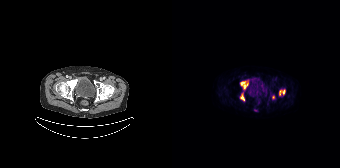
Coordinates are pixels of the whole 340×168 image, on the PET (right) panel. PSMA-avid tumor lesion bounding boxes (x0, y0)-(x1, y1): (240, 80)-(248, 89) / (279, 89)-(285, 95) / (240, 94)-(244, 100). Small PSMA-avid focus (2 to 4 PET voxels across) near (center x, center y): (273, 97).